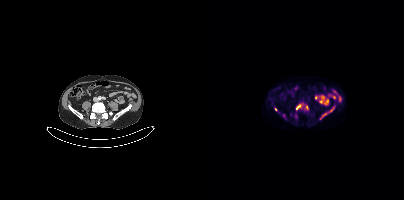
Findings: Coordinates are pixels of the whole 404×200 image, on the PET (right) panel. PSMA-avid tumor lesion bounding boxes (x0,y0,x1,y1): [320,106,334,119] [296,104,301,109]. Small PSMA-avid foci (2 to 4 PET voxels across) near (center x, center y): (307, 107) (275, 109).
Technique: Paired axial CT (left) and PSMA PET (right), 18F tracer. PET matrix 200×200, 4.1 mm in-plane voxel size.